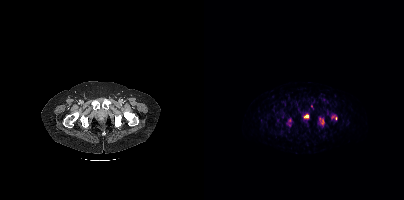
{"modality":"PSMA PET/CT","view":"axial","tracer":"[68Ga]Ga-PSMA-11","image_size":[404,200],"boxes_on":"pet_panel","coord_format":"x0,y0,x1,y1","partial":true,"lesion_bboxes":[[319,118,324,125],[304,115,308,117]]}